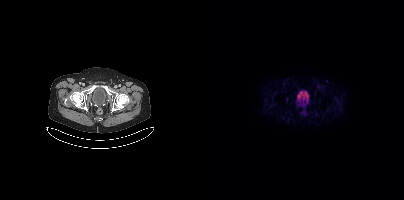
No tumor lesions annotated on this slice.